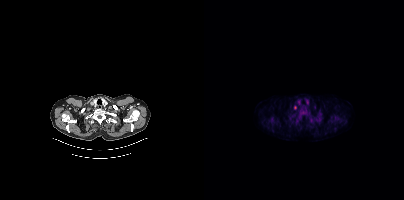
Technique: Left: CT. Right: PSMA PET, same axial level, [18F]PSMA-1007 tracer. acquired on Siemens Biograph mCT Flow 20. PET matrix 200×200, 4.1 mm in-plane voxel size.
Findings: Coordinates are pixels of the whole 404×200 image, on the PET (right) panel. (showing 1 of 2 foci) PSMA-avid tumor lesion bounding box (x0, y0)-(x1, y1): (300, 109)-(305, 113).